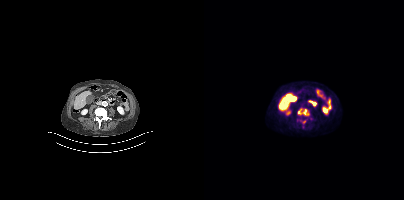
{"image_size":[404,200],"boxes_on":"pet_panel","coord_format":"x0,y0,x1,y1","lesion_bboxes":[[297,108,309,116],[303,120,306,124]],"modality":"PSMA PET/CT","view":"axial","tracer":"18F"}